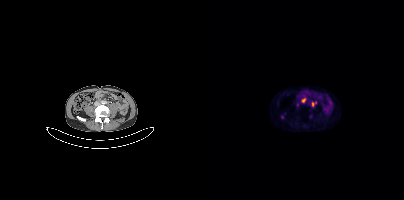
{"modality":"PSMA PET/CT","view":"axial","tracer":"[68Ga]Ga-PSMA-11","image_size":[404,200],"boxes_on":"pet_panel","coord_format":"x0,y0,x1,y1","partial":true,"lesion_bboxes":[[302,98,305,102],[312,102,314,106]]}